Paired axial CT (left) and PSMA PET (right), 18F tracer. Slice position z = -860 mm.
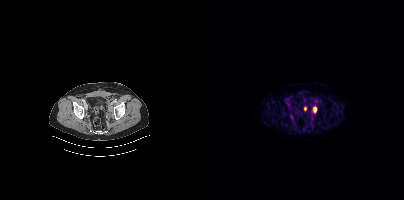
Coordinates are pixels of the whole 404×200 image, on the PET (right) panel. PSMA-avid tumor lesion bounding boxes:
| # | x0 | y0 | x1 | y1 |
|---|---|---|---|---|
| 1 | 312 | 106 | 317 | 113 |
Small PSMA-avid focus (2 to 4 PET voxels across) near (center x, center y): (305, 108).